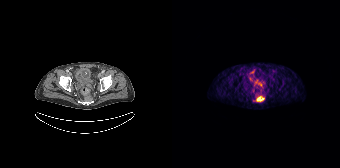
Coordinates are pixels of the whole 340×168 image, on the PET (right) panel. PSMA-avid tumor lesion bounding boxes (partial; 1 more focus not listed):
| # | x0 | y0 | x1 | y1 |
|---|---|---|---|---|
| 1 | 256 | 96 | 264 | 101 |
Small PSMA-avid focus (2 to 4 PET voxels across) near (center x, center y): (252, 71).
Two-panel axial: CT | PSMA PET, 68Ga-PSMA tracer. Slice 53 of 195. PET matrix 168×168, 4.1 mm in-plane voxel size.